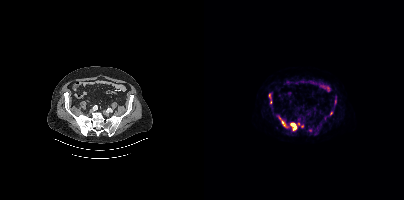
Coordinates are pixels of the whole 404×200 image, on the PET (right) panel. (showing 7 of 9 foci) PSMA-avid tumor lesion bounding boxes (x0,y0,x1,y1): [290,122,297,130] [279,117,287,127]. Small PSMA-avid foci (2 to 4 PET voxels across) near (center x, center y): (269, 95) (302, 126) (331, 113) (270, 102) (298, 124).